Technique: Paired axial CT (left) and PSMA PET (right), 68Ga-PSMA tracer. slice 124 of 405. PET matrix 200×200, 4.1 mm in-plane voxel size.
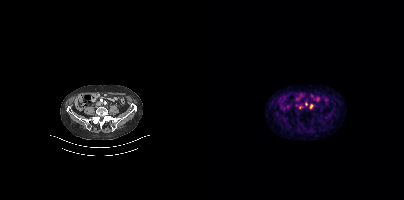
Findings: Coordinates are pixels of the whole 404×200 image, on the PET (right) panel. (showing 2 of 3 foci) Small PSMA-avid foci (2 to 4 PET voxels across) near (center x, center y): (306, 103), (311, 106).